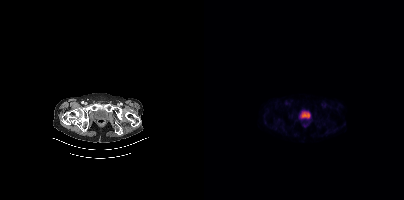
No tumor lesions annotated on this slice.